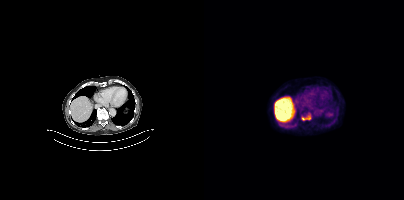
{"modality":"PSMA PET/CT","view":"axial","tracer":"18F","image_size":[404,200],"boxes_on":"pet_panel","coord_format":"x0,y0,x1,y1","lesion_bboxes":[[302,115,310,120]]}